- Left: CT. Right: PSMA PET, same axial level, 18F tracer
- acquired on Siemens Biograph mCT Flow 20
- slice 447 of 963
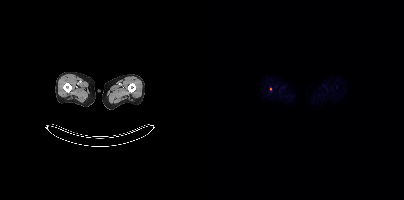
Findings: Coordinates are pixels of the whole 404×200 image, on the PET (right) panel. Small PSMA-avid focus (2 to 4 PET voxels across) near (center x, center y): (270, 88).